Two-panel axial: CT | PSMA PET, [18F]PSMA-1007 tracer. Acquired on Siemens Biograph mCT Flow 20.
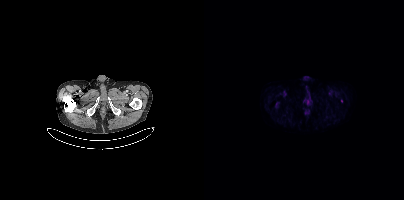
Coordinates are pixels of the whole 404×200 image, on the PET (right) panel. Small PSMA-avid focus (2 to 4 PET voxels across) near (center x, center y): (341, 101).